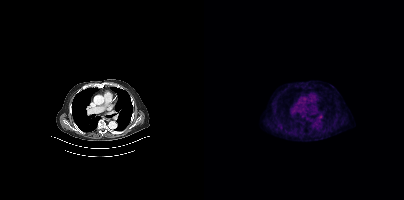
Findings: Only PSMA-avid lesion pieces thinner than 2 PET voxels on this slice (not listed).
- Left: CT. Right: PSMA PET, same axial level, 18F-PSMA tracer
- acquired on Siemens Biograph mCT Flow 20
- PET matrix 200×200, 4.1 mm in-plane voxel size